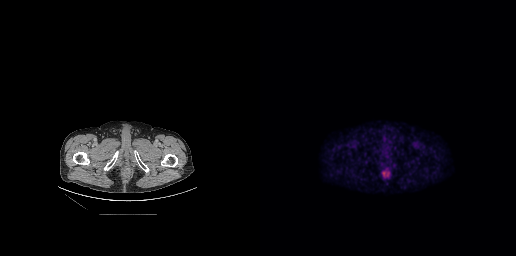
Paired axial CT (left) and PSMA PET (right), 18F-PSMA tracer. Acquired on GE Discovery 690. No PSMA-avid tumor lesions on this slice.